modality: PSMA PET/CT | tracer: [18F]PSMA-1007 | view: axial
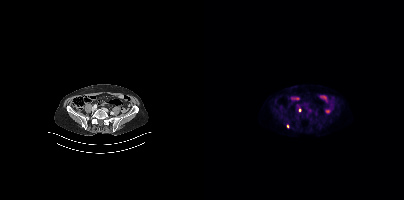
Coordinates are pixels of the whole 404×200 image, on the PET (right) panel. Small PSMA-avid foci (2 to 4 PET voxels across) near (center x, center y): (287, 126); (299, 110).